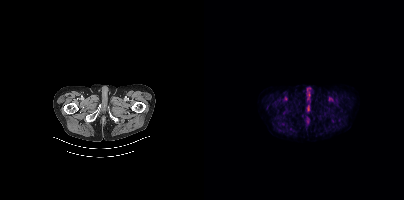
{"modality":"PSMA PET/CT","view":"axial","tracer":"18F-PSMA","image_size":[404,200],"boxes_on":"pet_panel","coord_format":"x0,y0,x1,y1","psma_avid_lesions":false}